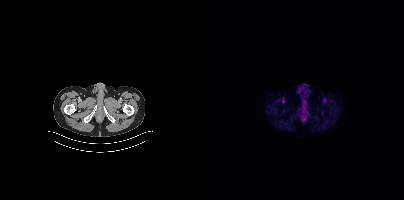
This slice has no annotated PSMA-avid lesion.